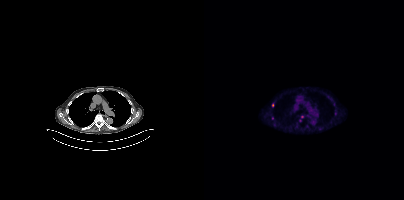
Coordinates are pixels of the whole 404×200 image, on the PET (right) panel. (showing 1 of 3 foci) Small PSMA-avid focus (2 to 4 PET voxels across) near (center x, center y): (272, 105).
modality: PSMA PET/CT | tracer: 18F | view: axial | PET matrix: 200×200